Paired axial CT (left) and PSMA PET (right), 18F-PSMA tracer. Slice position z = -335 mm. PET matrix 256×256, 2.7 mm in-plane voxel size.
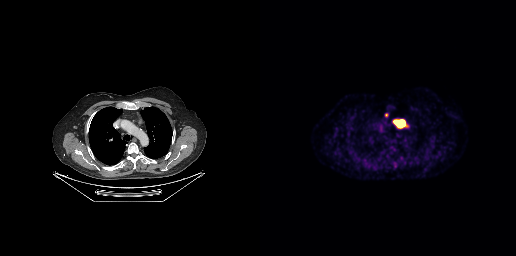
Coordinates are pixels of the whole 516×256 image, on the PET (right) panel. PSMA-avid tumor lesion bounding box (x0, y0)-(x1, y1): (393, 119)-(405, 127). Small PSMA-avid focus (2 to 4 PET voxels across) near (center x, center y): (386, 114).